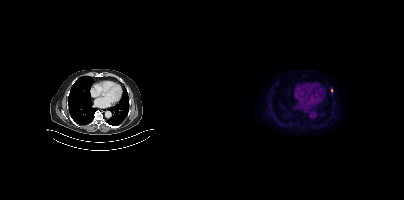
Coordinates are pixels of the whole 404×200 image, on the PET (right) panel. Small PSMA-avid focus (2 to 4 PET voxels across) near (center x, center y): (331, 90).